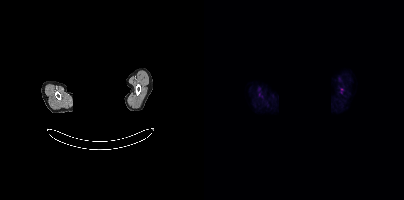
Only PSMA-avid lesion pieces thinner than 2 PET voxels on this slice (not listed). Paired axial CT (left) and PSMA PET (right), 18F-PSMA tracer. PET matrix 200×200, 4.1 mm in-plane voxel size. Any black rectangle over the head is a privacy mask, not anatomy.